Left: CT. Right: PSMA PET, same axial level, 18F tracer. Acquired on GE Discovery 690. PET matrix 256×256, 2.7 mm in-plane voxel size.
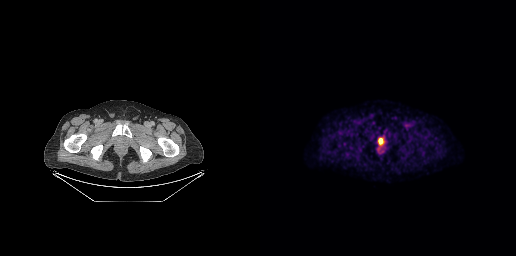
Coordinates are pixels of the whole 516×256 image, on the PET (right) panel. PSMA-avid tumor lesion bounding box (x1, y1, x2, y2): x1=379 y1=139 x2=382 y2=143.